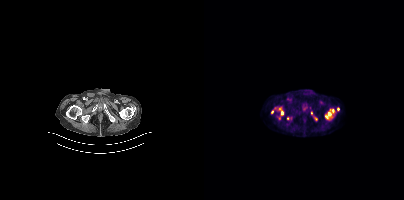
modality: PSMA PET/CT | tracer: 18F | view: axial
Coordinates are pixels of the whole 404×200 image, on the PET (right) panel. PSMA-avid tumor lesion bounding box (x0,y0,x1,y1): [279,108,283,115]. Small PSMA-avid focus (2 to 4 PET voxels across) near (center x, center y): (272, 112).